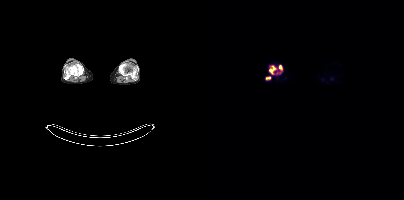
modality: PSMA PET/CT | tracer: 18F | view: axial
Coordinates are pixels of the whole 404×200 image, on the PET (right) panel. PSMA-avid tumor lesion bounding boxes (x0,y0,x1,y1): [269,66,276,73], [265,76,270,79], [279,65,282,69]. Small PSMA-avid focus (2 to 4 PET voxels across) near (center x, center y): (277, 72).